Left: CT. Right: PSMA PET, same axial level, 18F-PSMA tracer. Acquired on GE Discovery 690.
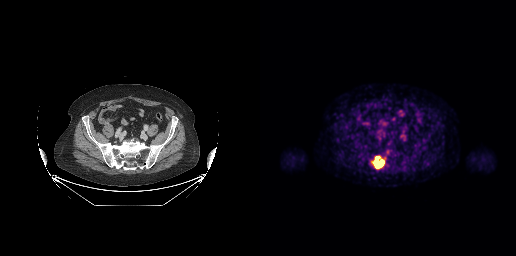
Coordinates are pixels of the whole 516×256 image, on the PET (right) panel. PSMA-avid tumor lesion bounding boxes:
| # | x0 | y0 | x1 | y1 |
|---|---|---|---|---|
| 1 | 371 | 156 | 384 | 168 |